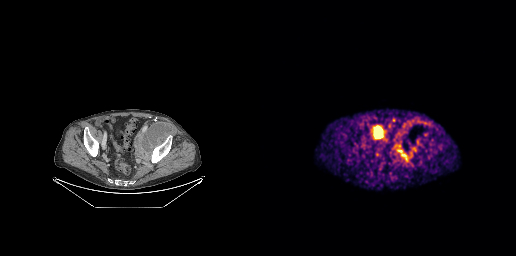
{"modality":"PSMA PET/CT","view":"axial","tracer":"[68Ga]Ga-PSMA-11","image_size":[516,256],"boxes_on":"pet_panel","coord_format":"x0,y0,x1,y1","lesion_bboxes":[[397,146,416,160]]}